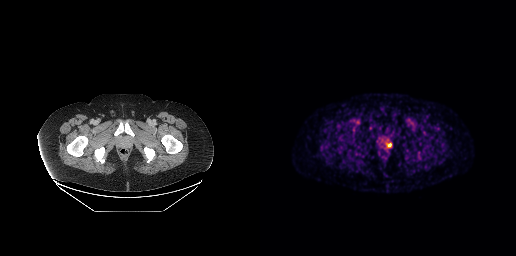
- Paired axial CT (left) and PSMA PET (right), [18F]PSMA-1007 tracer
- PET matrix 256×256, 2.7 mm in-plane voxel size
Findings: Coordinates are pixels of the whole 516×256 image, on the PET (right) panel. Small PSMA-avid focus (2 to 4 PET voxels across) near (center x, center y): (389, 144).